Technique: Paired axial CT (left) and PSMA PET (right), [18F]PSMA-1007 tracer. slice 119 of 448.
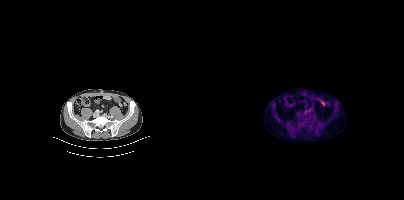
Findings: No PSMA-avid tumor lesions on this slice.